modality: PSMA PET/CT | tracer: [18F]PSMA-1007 | view: axial
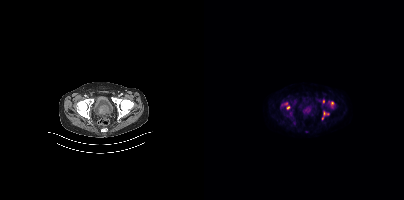
Coordinates are pixels of the whole 404×200 image, on the PET (right) panel. PSMA-avid tumor lesion bounding boxes (x1, y1, x2, y2): x1=281 y1=103 x2=289 y2=110 | x1=322 y1=111 x2=328 y2=119 | x1=331 y1=101 x2=333 y2=105. Small PSMA-avid focus (2 to 4 PET voxels across) near (center x, center y): (323, 101).